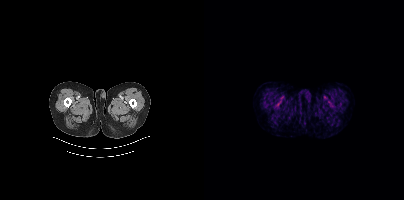
No tumor lesions annotated on this slice.